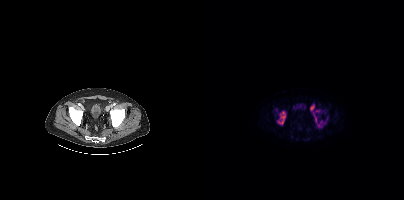
Coordinates are pixels of the whole 404×200 image, on the PET (right) panel. PSMA-avid tumor lesion bounding boxes (x1, y1, x2, y2): x1=278 y1=111 x2=285 y2=124; x1=314 y1=114 x2=321 y2=127. Small PSMA-avid focus (2 to 4 PET voxels across) near (center x, center y): (317, 111).